- Left: CT. Right: PSMA PET, same axial level, 18F-PSMA tracer
- acquired on Siemens Biograph mCT Flow 20
- PET matrix 200×200, 4.1 mm in-plane voxel size
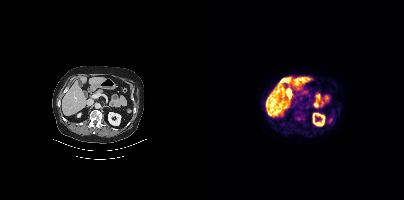
Findings: No tumor lesions annotated on this slice.